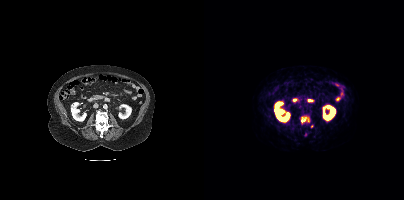
Paired axial CT (left) and PSMA PET (right), [68Ga]Ga-PSMA-11 tracer. PET matrix 200×200, 4.1 mm in-plane voxel size. Coordinates are pixels of the whole 404×200 image, on the PET (right) panel. (showing 2 of 3 foci) PSMA-avid tumor lesion bounding box (x1, y1, x2, y2): x1=301 y1=117 x2=310 y2=124. Small PSMA-avid focus (2 to 4 PET voxels across) near (center x, center y): (312, 126).